modality: PSMA PET/CT | tracer: 18F-PSMA | view: axial | PET matrix: 256×256
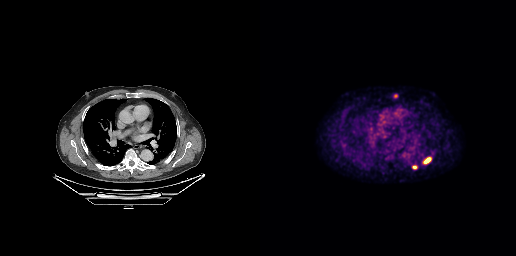
Coordinates are pixels of the whole 516×256 image, on the PET (right) panel. PSMA-avid tumor lesion bounding boxes (x0, y0)-(x1, y1): (423, 157)-(431, 164) | (412, 165)-(417, 169). Small PSMA-avid focus (2 to 4 PET voxels across) near (center x, center y): (395, 96).